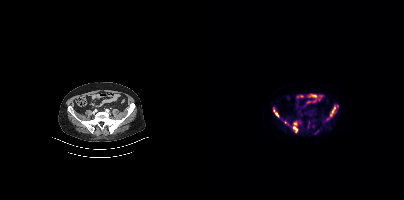
{"modality":"PSMA PET/CT","view":"axial","tracer":"18F","image_size":[404,200],"boxes_on":"pet_panel","coord_format":"x0,y0,x1,y1","partial":true,"lesion_bboxes":[[293,122,297,132],[330,107,335,115],[273,110,278,116]]}